Paired axial CT (left) and PSMA PET (right), [68Ga]Ga-PSMA-11 tracer. Acquired on GE Discovery 690. PET matrix 256×256, 2.7 mm in-plane voxel size.
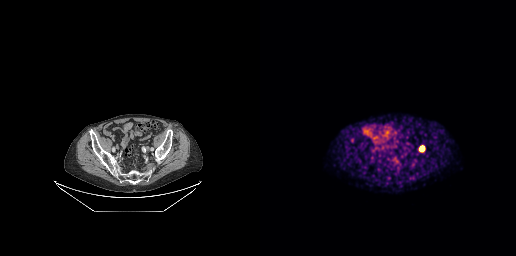
Coordinates are pixels of the whole 516×256 image, on the PET (right) panel. PSMA-avid tumor lesion bounding boxes:
| # | x0 | y0 | x1 | y1 |
|---|---|---|---|---|
| 1 | 420 | 145 | 423 | 151 |
| 2 | 351 | 138 | 353 | 142 |
| 3 | 395 | 158 | 397 | 162 |